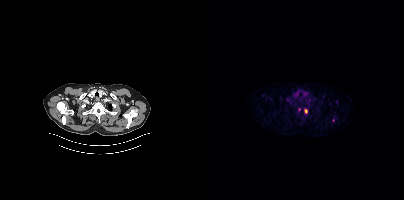
- Left: CT. Right: PSMA PET, same axial level, [18F]PSMA-1007 tracer
- acquired on Siemens Biograph mCT Flow 20
- slice position z = -438 mm
Findings: Coordinates are pixels of the whole 404×200 image, on the PET (right) panel. (showing 2 of 3 foci) PSMA-avid tumor lesion bounding box (x0, y0)-(x1, y1): (305, 109)-(307, 113). Small PSMA-avid focus (2 to 4 PET voxels across) near (center x, center y): (333, 120).